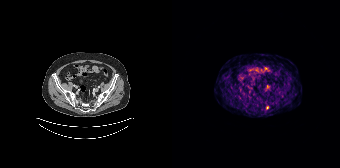
{"modality":"PSMA PET/CT","view":"axial","tracer":"[68Ga]Ga-PSMA-11","image_size":[340,168],"boxes_on":"pet_panel","coord_format":"x0,y0,x1,y1","lesion_bboxes":[],"small_foci_centers":[[267,107]]}